- the head region is masked for de-identification
- Two-panel axial: CT | PSMA PET, 18F tracer
- acquired on Siemens Biograph mCT Flow 20
- PET matrix 200×200, 4.1 mm in-plane voxel size
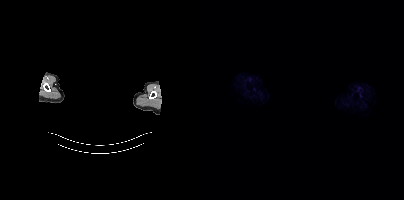
Findings: Negative for PSMA-avid disease on this slice.